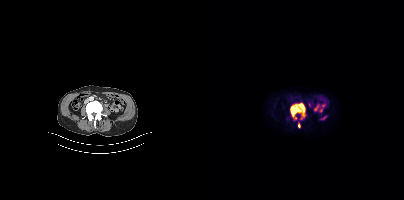
{"modality":"PSMA PET/CT","view":"axial","tracer":"18F-PSMA","image_size":[404,200],"boxes_on":"pet_panel","coord_format":"x0,y0,x1,y1","partial":true,"lesion_bboxes":[[290,103,305,119],[298,123,300,128]]}